Technique: Two-panel axial: CT | PSMA PET, 68Ga tracer. slice position z = -1207 mm.
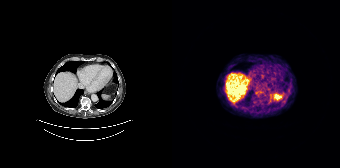
Findings: Coordinates are pixels of the whole 340×168 image, on the PET (right) panel. PSMA-avid tumor lesion bounding box (x0,y0,x1,y1): [257,89,261,93].